- Left: CT. Right: PSMA PET, same axial level, [18F]PSMA-1007 tracer
- slice 79 of 395
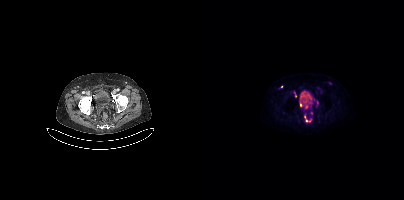
Findings: Coordinates are pixels of the whole 404×200 image, on the PET (right) panel. (showing 4 of 5 foci) PSMA-avid tumor lesion bounding box (x1, y1, x2, y2): x1=304 y1=116 x2=310 y2=121. Small PSMA-avid foci (2 to 4 PET voxels across) near (center x, center y): (300, 104); (281, 86); (295, 95).